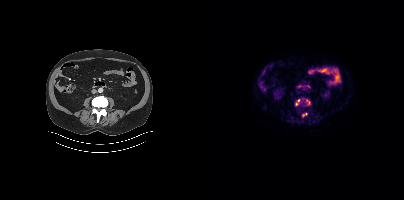
Findings: Coordinates are pixels of the whole 404×200 image, on the PET (right) panel. PSMA-avid tumor lesion bounding boxes (x1, y1, x2, y2): x1=295 y1=99 x2=300 y2=105; x1=306 y1=99 x2=310 y2=105; x1=302 y1=113 x2=306 y2=116.
- Paired axial CT (left) and PSMA PET (right), 18F-PSMA tracer
- slice position z = -642 mm
- PET matrix 200×200, 4.1 mm in-plane voxel size